Left: CT. Right: PSMA PET, same axial level, [18F]PSMA-1007 tracer. PET matrix 200×200, 4.1 mm in-plane voxel size.
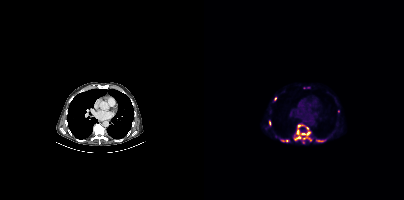
Coordinates are pixels of the whole 404×200 image, on the PET (right) panel. (showing 11 of 12 foci) PSMA-avid tumor lesion bounding boxes (x1, y1, x2, y2): x1=294 y1=128 x2=304 y2=140 / x1=298 y1=124 x2=308 y2=128 / x1=304 y1=136 x2=311 y2=141 / x1=318 y1=140 x2=323 y2=141. Small PSMA-avid foci (2 to 4 PET voxels across) near (center x, center y): (303, 141) / (308, 133) / (308, 87) / (275, 98) / (269, 122) / (287, 140) / (338, 111).